Left: CT. Right: PSMA PET, same axial level, [18F]PSMA-1007 tracer. Slice position z = -1068 mm. PET matrix 200×200, 4.1 mm in-plane voxel size.
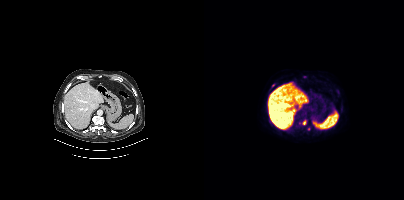
Coordinates are pixels of the whole 404×200 image, on the PET (right) panel. (showing 3 of 4 foci) Small PSMA-avid foci (2 to 4 PET voxels across) near (center x, center y): (304, 122) | (304, 77) | (308, 128).